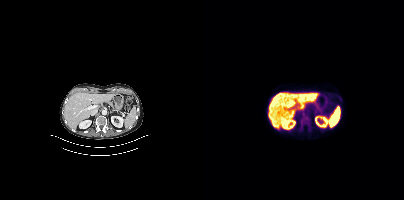
Coordinates are pixels of the whole 404×200 image, on the PET (right) panel. Small PSMA-avid focus (2 to 4 PET voxels across) near (center x, center y): (303, 113).